Technique: Paired axial CT (left) and PSMA PET (right), 68Ga-PSMA tracer.
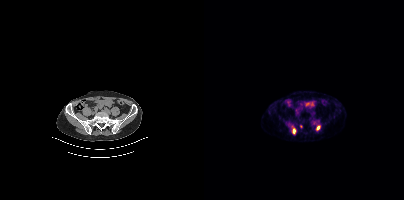
Findings: Coordinates are pixels of the whole 404×200 image, on the PET (right) panel. (showing 2 of 3 foci) PSMA-avid tumor lesion bounding boxes (x0, y0)-(x1, y1): (292, 128)-(295, 134); (316, 125)-(320, 130).